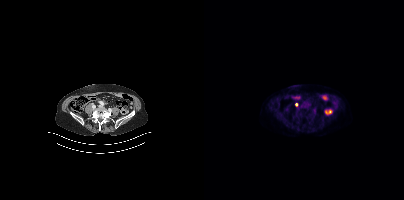
Two-panel axial: CT | PSMA PET, [18F]PSMA-1007 tracer. Slice 132 of 423. PET matrix 200×200, 4.1 mm in-plane voxel size. Coordinates are pixels of the whole 404×200 image, on the PET (right) panel. Small PSMA-avid focus (2 to 4 PET voxels across) near (center x, center y): (296, 104).